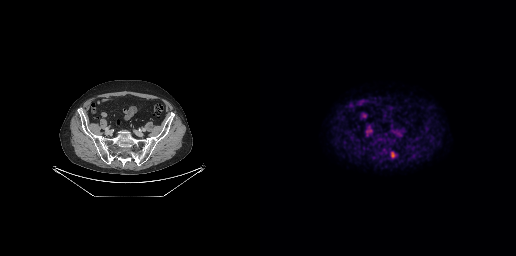
Findings: Coordinates are pixels of the whole 516×256 image, on the PET (right) panel. PSMA-avid tumor lesion bounding box (x1, y1, x2, y2): x1=391 y1=152 x2=395 y2=157.
Technique: Left: CT. Right: PSMA PET, same axial level, [18F]PSMA-1007 tracer. acquired on GE Discovery 690.